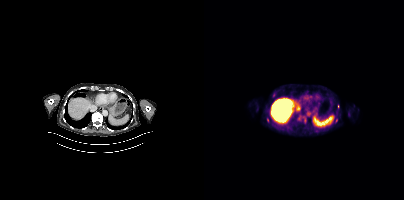
Left: CT. Right: PSMA PET, same axial level, 18F-PSMA tracer. Slice 226 of 421. PET matrix 200×200, 4.1 mm in-plane voxel size. Only PSMA-avid lesion pieces thinner than 2 PET voxels on this slice (not listed).